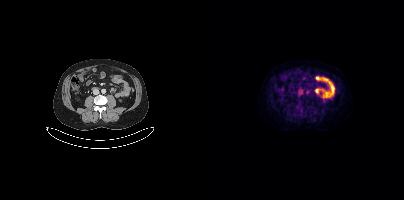
Negative for PSMA-avid disease on this slice.